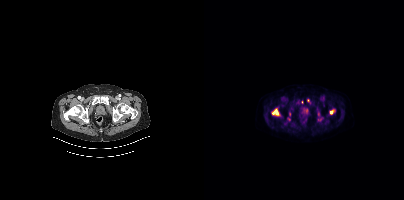
{"modality":"PSMA PET/CT","view":"axial","tracer":"18F","image_size":[404,200],"boxes_on":"pet_panel","coord_format":"x0,y0,x1,y1","partial":true,"lesion_bboxes":[[272,108,279,115],[330,109,334,113]],"small_foci_centers":[[308,100],[307,110],[289,113],[298,102],[302,101]]}